Two-panel axial: CT | PSMA PET, [18F]PSMA-1007 tracer. Slice 39 of 438.
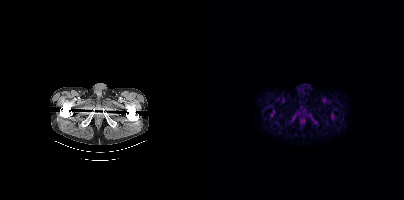
This slice has no annotated PSMA-avid lesion.